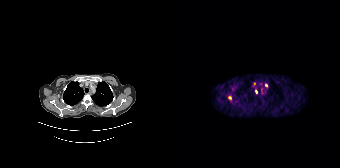
modality: PSMA PET/CT | tracer: 68Ga | view: axial | PET matrix: 168×168
Coordinates are pixels of the whole 340×168 image, on the PET (right) panel. Small PSMA-avid foci (2 to 4 PET voxels across) near (center x, center y): (229, 97) / (256, 91) / (266, 85) / (254, 83).